Two-panel axial: CT | PSMA PET, 18F tracer. PET matrix 200×200, 4.1 mm in-plane voxel size.
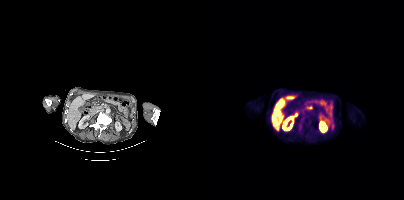
Coordinates are pixels of the whole 404×200 image, on the PET (right) panel. Small PSMA-avid focus (2 to 4 PET voxels across) near (center x, center y): (302, 118).